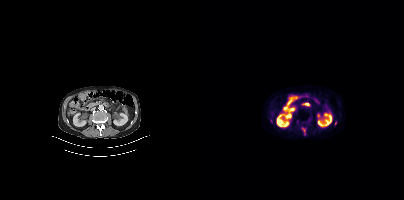
Coordinates are pixels of the whole 404×200 image, on the PET (right) panel. Small PSMA-avid focus (2 to 4 PET voxels across) near (center x, center y): (303, 129).